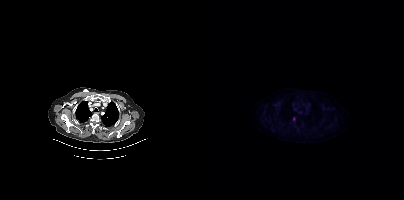
Coordinates are pixels of the whole 404×200 image, on the PET (right) panel. PSMA-avid tumor lesion bounding box (x0, y0)-(x1, y1): (293, 117)-(295, 121).